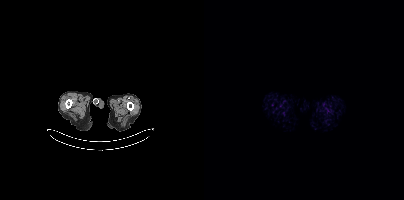
Findings: No PSMA-avid tumor lesions on this slice.
- Left: CT. Right: PSMA PET, same axial level, 18F tracer
- acquired on Siemens Biograph mCT Flow 20
- PET matrix 200×200, 4.1 mm in-plane voxel size